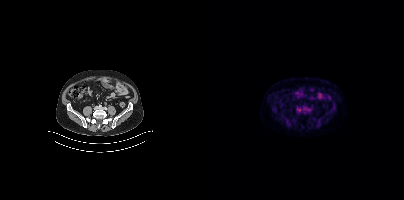
Coordinates are pixels of the whole 404×200 image, on the PET (right) panel. PSMA-avid tumor lesion bounding box (x1, y1, x2, y2): x1=296 y1=107 x2=300 y2=112.